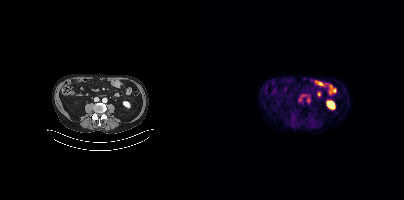
No PSMA-avid tumor lesions on this slice.